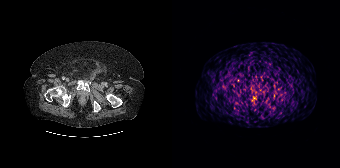
Left: CT. Right: PSMA PET, same axial level, 68Ga-PSMA tracer. Slice position z = -1604 mm. PET matrix 168×168, 4.1 mm in-plane voxel size.
Coordinates are pixels of the whole 340×168 image, on the PET (right) panel. PSMA-avid tumor lesion bounding boxes:
| # | x0 | y0 | x1 | y1 |
|---|---|---|---|---|
| 1 | 251 | 87 | 255 | 91 |